Two-panel axial: CT | PSMA PET, 18F-PSMA tracer. Acquired on Siemens Biograph mCT Flow 20. PET matrix 200×200, 4.1 mm in-plane voxel size.
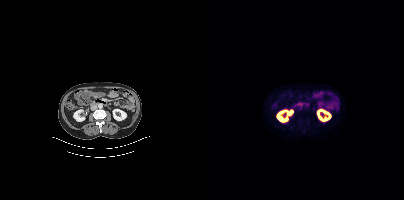
No tumor lesions annotated on this slice.